modality: PSMA PET/CT | tracer: [18F]PSMA-1007 | view: axial
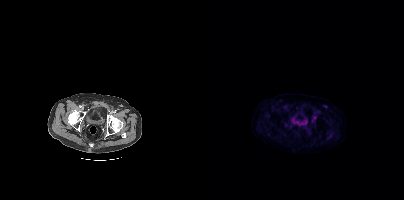
No PSMA-avid tumor lesions on this slice.